Paired axial CT (left) and PSMA PET (right), 68Ga-PSMA tracer. Slice 23 of 195. PET matrix 168×168, 4.1 mm in-plane voxel size.
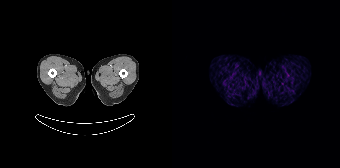
This slice has no annotated PSMA-avid lesion.